- Paired axial CT (left) and PSMA PET (right), [68Ga]Ga-PSMA-11 tracer
- acquired on Siemens Biograph mCT Flow 20
- slice position z = -1102 mm
- PET matrix 200×200, 4.1 mm in-plane voxel size
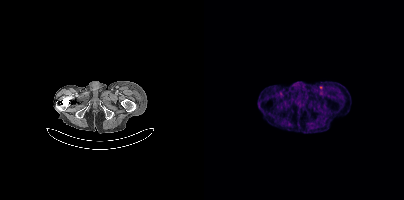
Findings: Coordinates are pixels of the whole 404×200 image, on the PET (right) panel. Small PSMA-avid focus (2 to 4 PET voxels across) near (center x, center y): (320, 87).